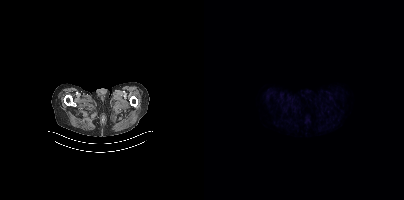
Paired axial CT (left) and PSMA PET (right), 18F-PSMA tracer. Slice position z = -1040 mm. PET matrix 200×200, 4.1 mm in-plane voxel size. Negative for PSMA-avid disease on this slice.